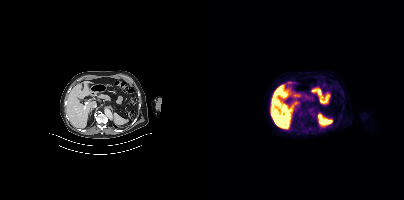
{"modality":"PSMA PET/CT","view":"axial","tracer":"18F-PSMA","image_size":[404,200],"boxes_on":"pet_panel","coord_format":"x0,y0,x1,y1","psma_avid_lesions":false}